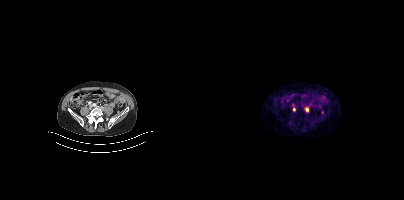
{"modality":"PSMA PET/CT","view":"axial","tracer":"68Ga-PSMA","image_size":[404,200],"boxes_on":"pet_panel","coord_format":"x0,y0,x1,y1","lesion_bboxes":[[305,107,308,111]],"small_foci_centers":[[294,109]]}